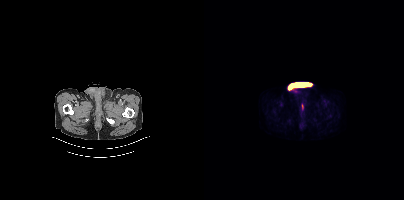
No tumor lesions annotated on this slice.